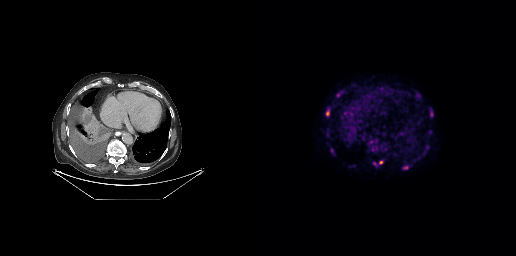
{"image_size":[516,256],"boxes_on":"pet_panel","coord_format":"x0,y0,x1,y1","lesion_bboxes":[[330,148,334,154],[326,110,329,115],[403,166,408,169],[416,93,420,97]],"small_foci_centers":[[380,162],[431,113],[337,94],[374,163]],"modality":"PSMA PET/CT","view":"axial","tracer":"18F-PSMA"}